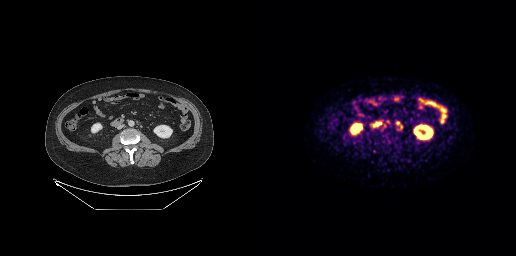
Coordinates are pixels of the whole 516×256 image, on the PET (right) panel. Small PSMA-avid focus (2 to 4 PET voxels across) near (center x, center y): (398, 123). Left: CT. Right: PSMA PET, same axial level, 18F tracer. Acquired on GE Discovery 690.